Technique: Two-panel axial: CT | PSMA PET, 18F-PSMA tracer. acquired on Siemens Biograph mCT Flow 20. slice position z = -1498 mm.
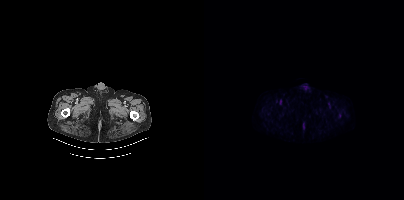
Findings: Negative for PSMA-avid disease on this slice.